modality: PSMA PET/CT | tracer: [68Ga]Ga-PSMA-11 | view: axial
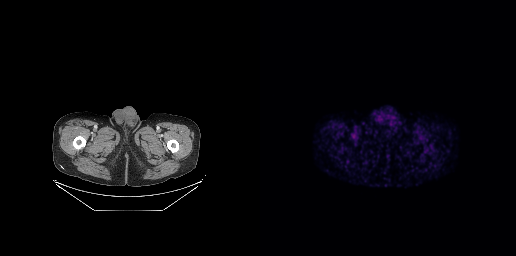
Negative for PSMA-avid disease on this slice.